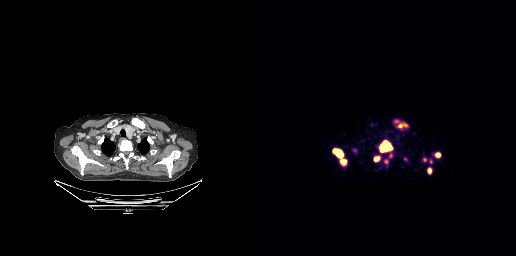
Two-panel axial: CT | PSMA PET, 68Ga-PSMA tracer. Slice 221 of 263. PET matrix 256×256, 2.7 mm in-plane voxel size. Coordinates are pixels of the whole 516×256 image, on the PET (right) panel. PSMA-avid tumor lesion bounding boxes (x0,y0,x1,y1): [333,149,346,164], [380,141,391,151], [398,123,407,127], [428,168,431,173], [374,157,379,160]. Small PSMA-avid foci (2 to 4 PET voxels across) near (center x, center y): (437, 154), (386, 161), (430, 161).